Technique: Paired axial CT (left) and PSMA PET (right), 18F-PSMA tracer. acquired on Siemens Biograph mCT Flow 20.
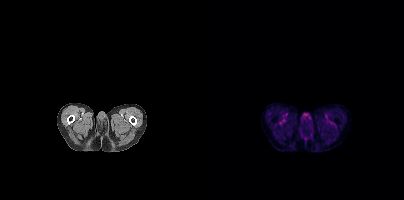
Findings: No PSMA-avid tumor lesions on this slice.